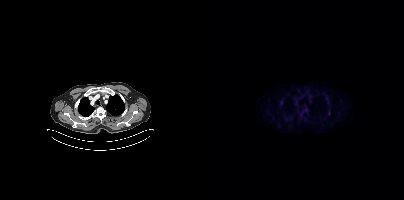
Only PSMA-avid lesion pieces thinner than 2 PET voxels on this slice (not listed). Left: CT. Right: PSMA PET, same axial level, 18F tracer. Acquired on Siemens Biograph mCT Flow 20.